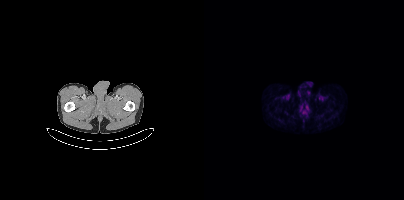
Technique: Two-panel axial: CT | PSMA PET, 18F-PSMA tracer. acquired on Siemens Biograph mCT Flow 20. slice position z = -1530 mm.
Findings: No PSMA-avid tumor lesions on this slice.